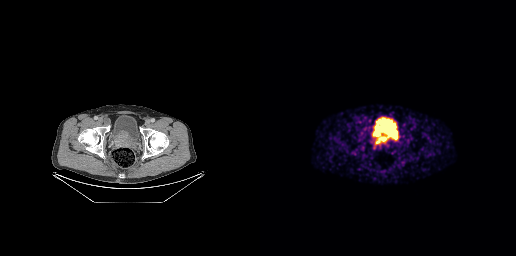
Coordinates are pixels of the whole 516×256 image, on the PET (right) panel. PSMA-avid tumor lesion bounding boxes:
| # | x0 | y0 | x1 | y1 |
|---|---|---|---|---|
| 1 | 373 | 132 | 397 | 144 |
Left: CT. Right: PSMA PET, same axial level, [18F]PSMA-1007 tracer. Acquired on GE Discovery 690. Slice 71 of 299. PET matrix 256×256, 2.7 mm in-plane voxel size.